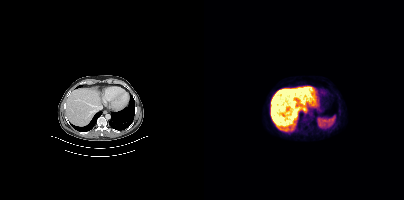
- Paired axial CT (left) and PSMA PET (right), 18F tracer
- acquired on Siemens Biograph mCT Flow 20
- slice position z = -544 mm
Findings: Negative for PSMA-avid disease on this slice.